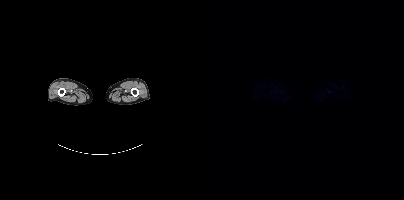
- Left: CT. Right: PSMA PET, same axial level, [18F]PSMA-1007 tracer
Findings: No tumor lesions annotated on this slice.